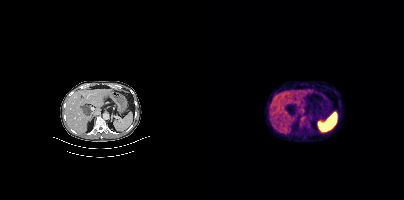
modality: PSMA PET/CT | tracer: 18F-PSMA | view: axial | PET matrix: 200×200
Coordinates are pixels of the whole 404×200 image, on the PET (right) panel. PSMA-avid tumor lesion bounding box (x1, y1, x2, y2): x1=300 y1=116 x2=310 y2=126.